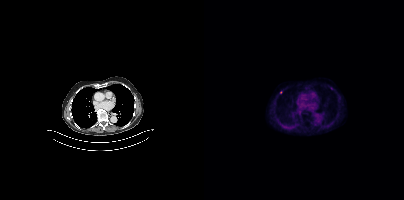
{"image_size":[404,200],"boxes_on":"pet_panel","coord_format":"x0,y0,x1,y1","partial":true,"lesion_bboxes":[],"small_foci_centers":[[280,92]],"modality":"PSMA PET/CT","view":"axial","tracer":"[18F]PSMA-1007"}